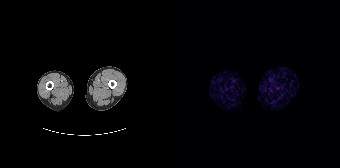
Left: CT. Right: PSMA PET, same axial level, 68Ga-PSMA tracer. PET matrix 168×168, 4.1 mm in-plane voxel size. No tumor lesions annotated on this slice.